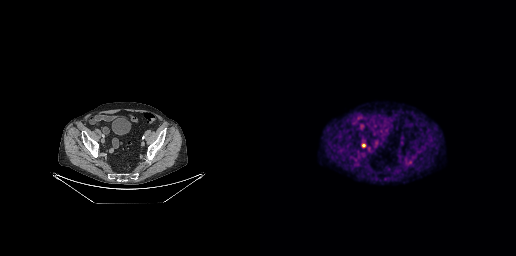
{"modality":"PSMA PET/CT","view":"axial","tracer":"18F-PSMA","image_size":[516,256],"boxes_on":"pet_panel","coord_format":"x0,y0,x1,y1","lesion_bboxes":[],"small_foci_centers":[[363,145]]}